Technique: Paired axial CT (left) and PSMA PET (right), 68Ga tracer. PET matrix 200×200, 4.1 mm in-plane voxel size.
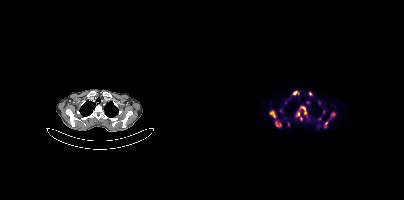
Findings: Coordinates are pixels of the whole 404×200 image, on the PET (right) panel. (showing 12 of 16 foci) PSMA-avid tumor lesion bounding boxes (x0, y0)-(x1, y1): (269, 110)-(275, 117); (275, 122)-(281, 126); (292, 91)-(298, 94); (301, 107)-(306, 113); (325, 122)-(327, 127). Small PSMA-avid foci (2 to 4 PET voxels across) near (center x, center y): (310, 93); (281, 111); (333, 114); (301, 118); (285, 102); (298, 114); (288, 124).